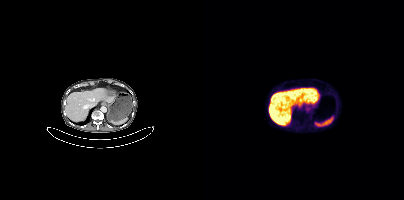
modality: PSMA PET/CT | tracer: 18F | view: axial
No tumor lesions annotated on this slice.